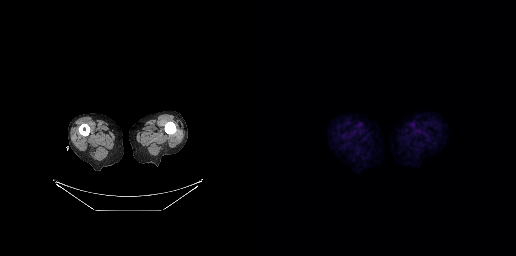
Left: CT. Right: PSMA PET, same axial level, 18F-PSMA tracer. Acquired on GE Discovery 690. Negative for PSMA-avid disease on this slice.